modality: PSMA PET/CT | tracer: 18F | view: axial | PET matrix: 200×200
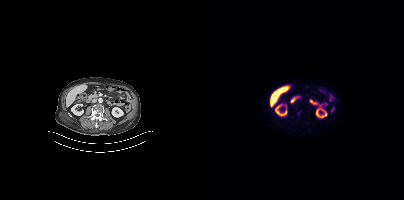
Coordinates are pixels of the whole 404×200 image, on the PET (right) panel. Small PSMA-avid focus (2 to 4 PET voxels across) near (center x, center y): (298, 113).